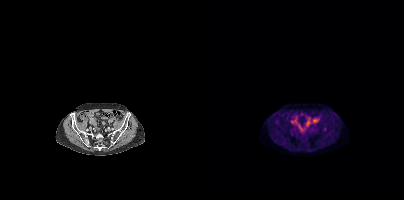
Findings: Coordinates are pixels of the whole 404×200 image, on the PET (right) panel. Small PSMA-avid focus (2 to 4 PET voxels across) near (center x, center y): (324, 129).
- Two-panel axial: CT | PSMA PET, 18F tracer
- slice 109 of 389
- PET matrix 200×200, 4.1 mm in-plane voxel size